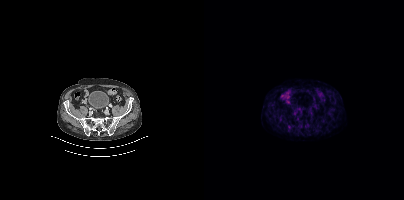
Only PSMA-avid lesion pieces thinner than 2 PET voxels on this slice (not listed).